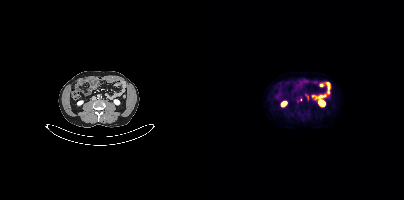
Findings: Coordinates are pixels of the whole 404×200 image, on the PET (right) panel. (showing 1 of 2 foci) PSMA-avid tumor lesion bounding box (x0,y0,x1,y1): [306,96,309,100].
- Left: CT. Right: PSMA PET, same axial level, 18F tracer
- slice position z = -1466 mm
- PET matrix 200×200, 4.1 mm in-plane voxel size